- Left: CT. Right: PSMA PET, same axial level, 18F tracer
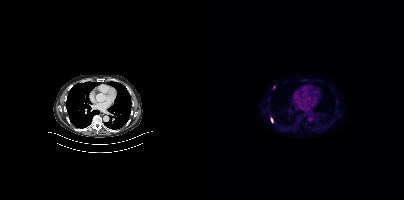
Findings: Coordinates are pixels of the whole 404×200 image, on the PET (right) panel. PSMA-avid tumor lesion bounding box (x0,y0,x1,y1): [271,118,272,122]. Small PSMA-avid focus (2 to 4 PET voxels across) near (center x, center y): (274, 87).